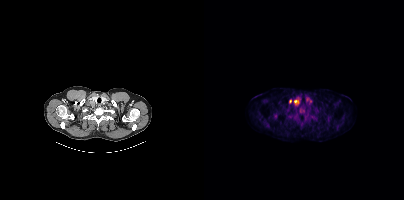
Two-panel axial: CT | PSMA PET, 18F-PSMA tracer. Slice 356 of 438. PET matrix 200×200, 4.1 mm in-plane voxel size. Coordinates are pixels of the whole 404×200 image, on the PET (right) panel. PSMA-avid tumor lesion bounding box (x0, y0)-(x1, y1): (294, 100)-(298, 104). Small PSMA-avid focus (2 to 4 PET voxels across) near (center x, center y): (290, 101).